modality: PSMA PET/CT | tracer: 18F-PSMA | view: axial | PET matrix: 256×256
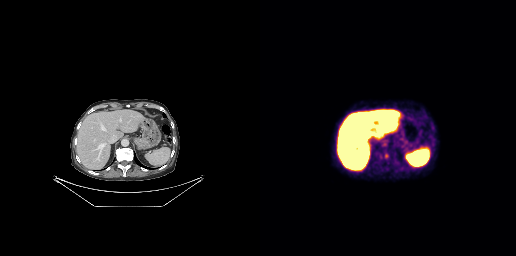
Coordinates are pixels of the whole 516×256 image, on the PET (right) panel. PSMA-avid tumor lesion bounding box (x0,y0,x1,y1): [384,152,388,159]. Small PSMA-avid focus (2 to 4 PET voxels across) near (center x, center y): (381, 156).